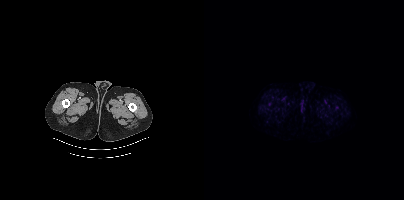
{"modality":"PSMA PET/CT","view":"axial","tracer":"18F","image_size":[404,200],"boxes_on":"pet_panel","coord_format":"x0,y0,x1,y1","psma_avid_lesions":false}